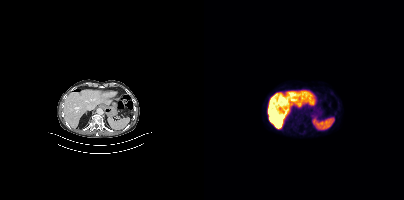
- Left: CT. Right: PSMA PET, same axial level, 18F tracer
- slice position z = -614 mm
- PET matrix 200×200, 4.1 mm in-plane voxel size
Findings: Negative for PSMA-avid disease on this slice.